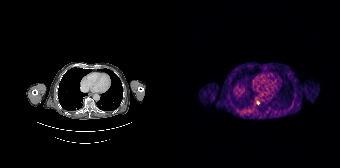
Two-panel axial: CT | PSMA PET, 68Ga tracer. Acquired on Siemens Biograph 64-4R TruePoint. Slice position z = -338 mm. Coordinates are pixels of the whole 340×168 image, on the PET (right) panel. Small PSMA-avid focus (2 to 4 PET voxels across) near (center x, center y): (257, 103).